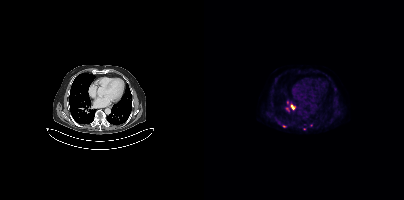
- Left: CT. Right: PSMA PET, same axial level, [18F]PSMA-1007 tracer
- acquired on Siemens Biograph mCT Flow 20
- slice position z = -517 mm
- PET matrix 200×200, 4.1 mm in-plane voxel size
Findings: Coordinates are pixels of the whole 404×200 image, on the PET (right) panel. Small PSMA-avid foci (2 to 4 PET voxels across) near (center x, center y): (304, 129) / (311, 125) / (293, 107).